Left: CT. Right: PSMA PET, same axial level, [68Ga]Ga-PSMA-11 tracer. Acquired on GE Discovery 690. PET matrix 256×256, 2.7 mm in-plane voxel size.
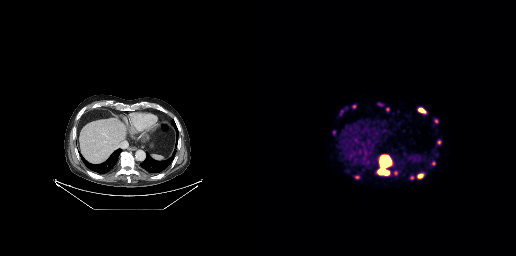
Coordinates are pixels of the whole 516×256 image, on the PET (right) panel. (showing 9 of 11 foci) PSMA-avid tumor lesion bounding boxes (x0, y0)-(x1, y1): (380, 156)-(390, 167) / (378, 169)-(388, 174) / (418, 108)-(425, 112) / (417, 174)-(423, 178) / (355, 175)-(359, 179) / (438, 140)-(440, 144). Small PSMA-avid foci (2 to 4 PET voxels across) near (center x, center y): (395, 172) / (411, 177) / (436, 120).